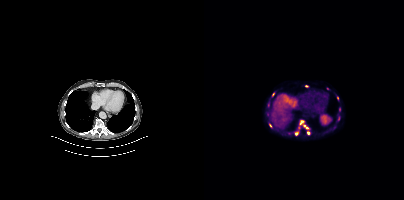
Paired axial CT (left) and PSMA PET (right), 18F tracer. Slice 245 of 413. PET matrix 200×200, 4.1 mm in-plane voxel size. Coordinates are pixels of the whole 404×200 image, on the PET (right) panel. (showing 10 of 11 foci) PSMA-avid tumor lesion bounding boxes (x0,y0,x1,y1): [300,120,304,124], [303,125,308,128]. Small PSMA-avid foci (2 to 4 PET voxels across) near (center x, center y): (296, 133), (308, 132), (270, 125), (306, 86), (273, 94), (339, 109), (338, 118), (327, 88).